modality: PSMA PET/CT | tracer: 18F | view: axial | PET matrix: 200×200
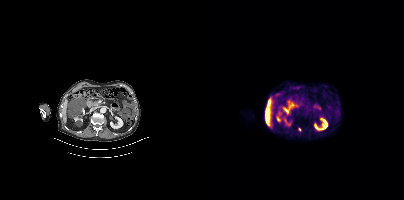
Coordinates are pixels of the whole 404×200 image, on the PET (right) panel. Small PSMA-avid focus (2 to 4 PET voxels across) near (center x, center y): (299, 129).